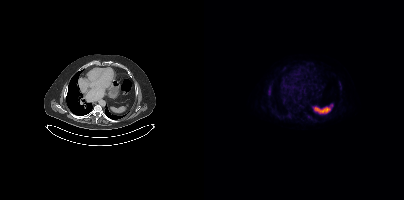
{"image_size":[404,200],"boxes_on":"pet_panel","coord_format":"x0,y0,x1,y1","lesion_bboxes":[[268,89,270,94]],"modality":"PSMA PET/CT","view":"axial","tracer":"18F-PSMA"}